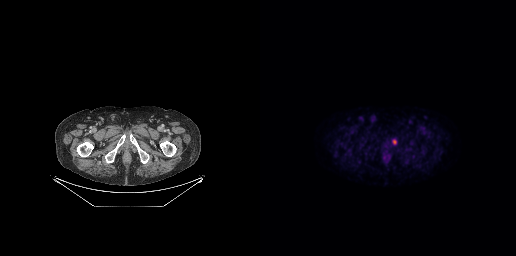
{"modality":"PSMA PET/CT","view":"axial","tracer":"18F-PSMA","image_size":[516,256],"boxes_on":"pet_panel","coord_format":"x0,y0,x1,y1","lesion_bboxes":[[392,139,396,144]]}